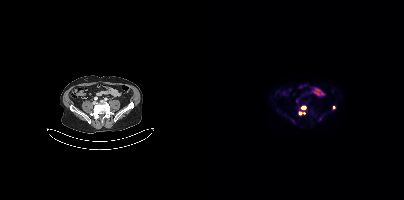
{"modality":"PSMA PET/CT","view":"axial","tracer":"[18F]PSMA-1007","image_size":[404,200],"boxes_on":"pet_panel","coord_format":"x0,y0,x1,y1","lesion_bboxes":[[301,106,306,109],[299,111,305,115]],"small_foci_centers":[[292,120],[334,107],[296,100],[319,118]]}